- Left: CT. Right: PSMA PET, same axial level, 68Ga-PSMA tracer
- acquired on GE Discovery 690
- slice 36 of 227
- PET matrix 256×256, 2.7 mm in-plane voxel size
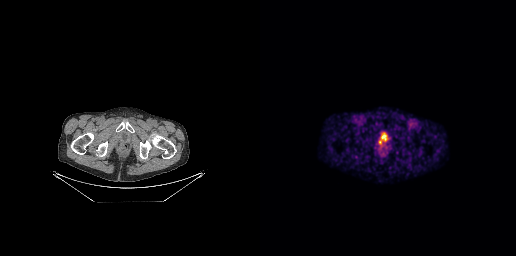
Findings: Coordinates are pixels of the whole 516×256 image, on the PET (right) panel. PSMA-avid tumor lesion bounding box (x0,y0,x1,y1): [378,140,381,145].